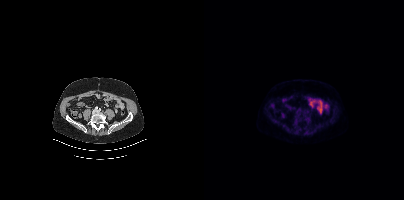
{"modality":"PSMA PET/CT","view":"axial","tracer":"[18F]PSMA-1007","image_size":[404,200],"boxes_on":"pet_panel","coord_format":"x0,y0,x1,y1","psma_avid_lesions":false}